Paired axial CT (left) and PSMA PET (right), [18F]PSMA-1007 tracer. Acquired on GE Discovery 690.
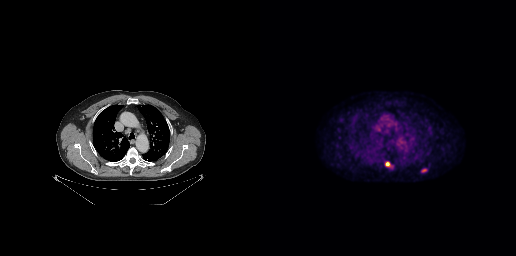
Coordinates are pixels of the whole 516×256 image, on the PET (right) panel. PSMA-avid tumor lesion bounding boxes:
| # | x0 | y0 | x1 | y1 |
|---|---|---|---|---|
| 1 | 385 | 162 | 390 | 166 |
Small PSMA-avid focus (2 to 4 PET voxels across) near (center x, center y): (424, 170).